Technique: Left: CT. Right: PSMA PET, same axial level, [18F]PSMA-1007 tracer. slice position z = 1748 mm. PET matrix 168×168, 4.1 mm in-plane voxel size.
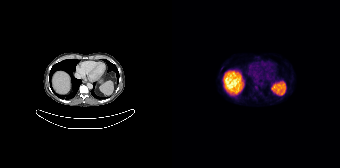
Findings: Coordinates are pixels of the whole 340×168 image, on the PET (right) panel. Small PSMA-avid focus (2 to 4 PET voxels across) near (center x, center y): (256, 87).